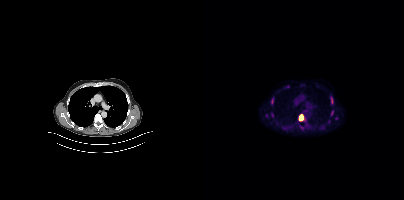
{"modality":"PSMA PET/CT","view":"axial","tracer":"18F","image_size":[404,200],"boxes_on":"pet_panel","coord_format":"x0,y0,x1,y1","lesion_bboxes":[[299,114,303,120],[330,99,333,104],[331,110,333,115],[272,113,273,117]],"small_foci_centers":[[272,102],[336,118],[323,127],[328,121],[266,115]]}